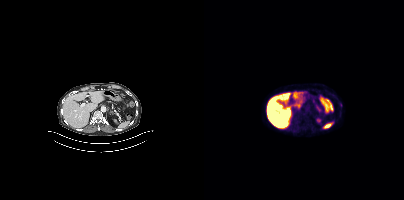
Findings: Coordinates are pixels of the whole 404×200 image, on the PET (right) panel. Small PSMA-avid focus (2 to 4 PET voxels across) near (center x, center y): (340, 104).
Technique: Paired axial CT (left) and PSMA PET (right), 18F tracer. slice 220 of 389. PET matrix 200×200, 4.1 mm in-plane voxel size.